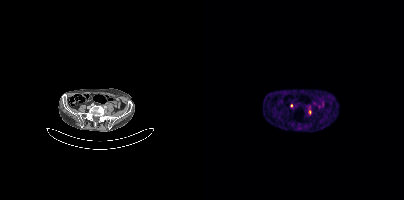
{"image_size":[404,200],"boxes_on":"pet_panel","coord_format":"x0,y0,x1,y1","lesion_bboxes":[[309,110,311,114]],"modality":"PSMA PET/CT","view":"axial","tracer":"[68Ga]Ga-PSMA-11"}